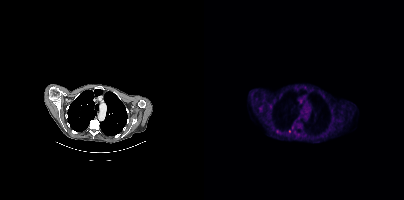
Two-panel axial: CT | PSMA PET, 18F tracer. PET matrix 200×200, 4.1 mm in-plane voxel size. Coordinates are pixels of the whole 404×200 image, on the PET (right) panel. (showing 2 of 3 foci) Small PSMA-avid foci (2 to 4 PET voxels across) near (center x, center y): (270, 106) | (289, 131).